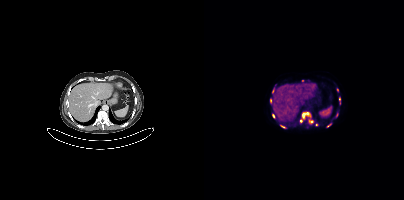
Coordinates are pixels of the whole 404×200 image, on the PET (right) panel. (showing 11 of 13 foci) PSMA-avid tumor lesion bounding boxes (x0,y0,x1,y1): [302,112,310,119]; [308,120,312,123]; [326,123,331,127]; [272,88,274,93]. Small PSMA-avid foci (2 to 4 PET voxels across) near (center x, center y): (273, 115); (337, 89); (301, 121); (282, 126); (302, 80); (270, 100); (316, 124).
modality: PSMA PET/CT | tracer: 18F | view: axial